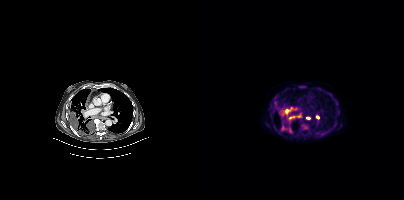
Two-panel axial: CT | PSMA PET, [18F]PSMA-1007 tracer. Slice position z = -1128 mm. PET matrix 200×200, 4.1 mm in-plane voxel size.
Coordinates are pixels of the whole 404×200 image, on the PET (right) panel. PSMA-avid tumor lesion bounding boxes (partial; 1 more focus not listed):
| # | x0 | y0 | x1 | y1 |
|---|---|---|---|---|
| 1 | 280 | 107 | 298 | 117 |
| 2 | 280 | 125 | 292 | 133 |
| 3 | 287 | 113 | 301 | 123 |
| 4 | 301 | 123 | 308 | 129 |
| 5 | 299 | 86 | 306 | 88 |
Small PSMA-avid foci (2 to 4 PET voxels across) near (center x, center y): (307, 118); (317, 117).